Paired axial CT (left) and PSMA PET (right), [68Ga]Ga-PSMA-11 tracer. Slice 133 of 299.
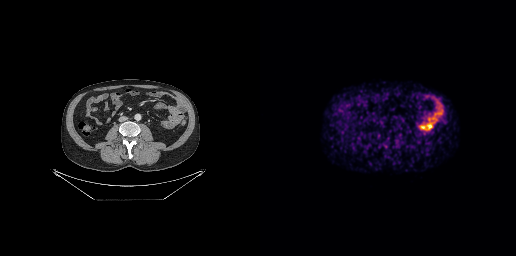
No PSMA-avid tumor lesions on this slice.